Technique: Two-panel axial: CT | PSMA PET, 68Ga tracer. PET matrix 200×200, 4.1 mm in-plane voxel size.
Note: Face de-identified by blanking a block of the head.
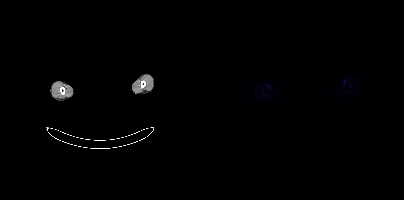
Findings: No PSMA-avid tumor lesions on this slice.